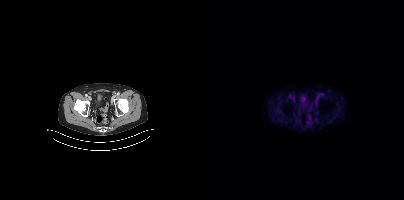
- Paired axial CT (left) and PSMA PET (right), 18F tracer
- acquired on Siemens Biograph mCT Flow 20
Findings: Negative for PSMA-avid disease on this slice.